- Two-panel axial: CT | PSMA PET, 18F tracer
- acquired on Siemens Biograph mCT Flow 20
- PET matrix 200×200, 4.1 mm in-plane voxel size
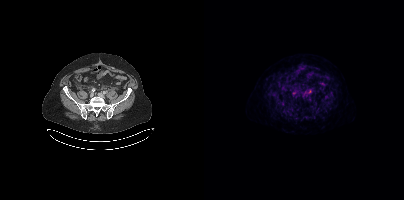
Findings: Coordinates are pixels of the whole 404×200 image, on the PET (right) panel. PSMA-avid tumor lesion bounding box (x0, y0)-(x1, y1): (303, 96)-(306, 100).